- Left: CT. Right: PSMA PET, same axial level, [68Ga]Ga-PSMA-11 tracer
- slice 63 of 165
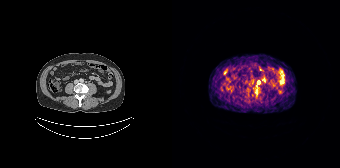
Findings: Coordinates are pixels of the whole 340×168 image, on the PET (right) panel. Small PSMA-avid focus (2 to 4 PET voxels across) near (center x, center y): (258, 82).